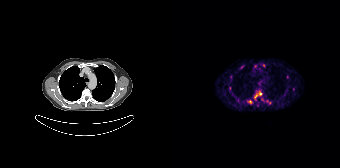
{"modality":"PSMA PET/CT","view":"axial","tracer":"68Ga","image_size":[340,168],"boxes_on":"pet_panel","coord_format":"x0,y0,x1,y1","partial":true,"lesion_bboxes":[[247,100,252,103],[240,65,244,68]],"small_foci_centers":[[255,96],[287,76],[260,93],[293,89]]}